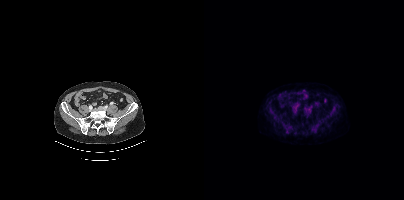
Technique: Left: CT. Right: PSMA PET, same axial level, 18F-PSMA tracer. PET matrix 200×200, 4.1 mm in-plane voxel size.
Findings: This slice has no annotated PSMA-avid lesion.